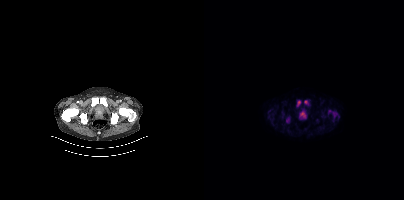
Coordinates are pixels of the whole 404×200 image, on the PET (right) panel. PSMA-avid tumor lesion bounding boxes:
| # | x0 | y0 | x1 | y1 |
|---|---|---|---|---|
| 1 | 328 | 110 | 337 | 118 |
| 2 | 300 | 111 | 305 | 118 |
| 3 | 297 | 100 | 300 | 106 |
| 4 | 286 | 117 | 289 | 122 |
| 5 | 304 | 100 | 308 | 104 |
Paired axial CT (left) and PSMA PET (right), 18F-PSMA tracer. PET matrix 200×200, 4.1 mm in-plane voxel size.